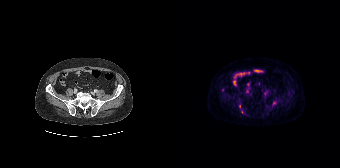
Coordinates are pixels of the whole 340×168 image, on the PET (right) panel. (showing 3 of 4 foci) Small PSMA-avid foci (2 to 4 PET voxels across) near (center x, center y): (242, 111) (274, 102) (222, 89).